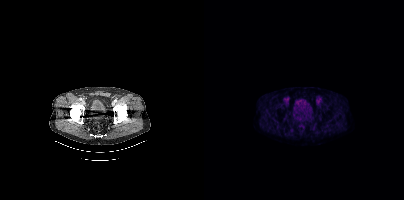
{"modality":"PSMA PET/CT","view":"axial","tracer":"18F-PSMA","image_size":[404,200],"boxes_on":"pet_panel","coord_format":"x0,y0,x1,y1","psma_avid_lesions":false}